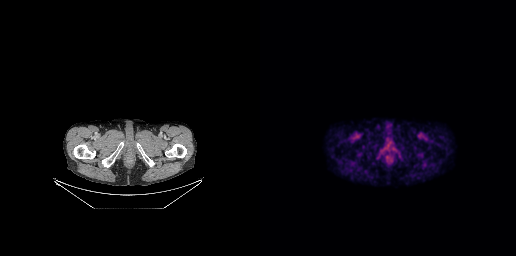
Coordinates are pixels of the whole 516×256 image, on the PET (right) panel. PSMA-avid tumor lesion bounding box (x0, y0)-(x1, y1): (385, 155)-(394, 163).